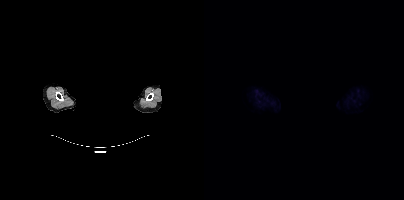
Any black rectangle over the head is a privacy mask, not anatomy.
No tumor lesions annotated on this slice.